- Two-panel axial: CT | PSMA PET, 18F-PSMA tracer
- slice 109 of 263
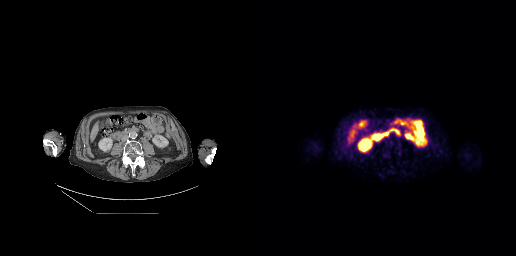
Findings: Negative for PSMA-avid disease on this slice.